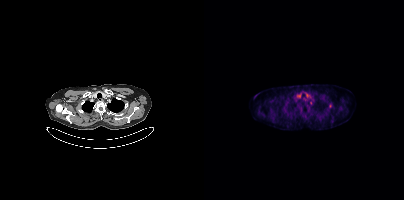
Coordinates are pixels of the whole 404×200 image, on the PET (right) panel. (showing 1 of 2 foci) Small PSMA-avid focus (2 to 4 PET voxels across) near (center x, center y): (330, 105).